Paired axial CT (left) and PSMA PET (right), [18F]PSMA-1007 tracer. Acquired on Siemens Biograph mCT Flow 20. Privacy masking over the head, with the pixels inside a rectangle set to black.
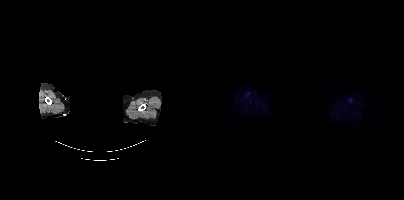
Negative for PSMA-avid disease on this slice.